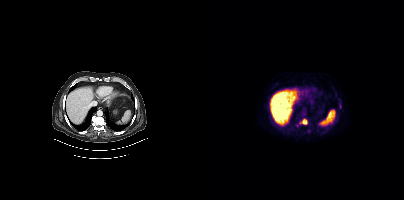
modality: PSMA PET/CT | tracer: 18F | view: axial | PET matrix: 200×200
Coordinates are pixels of the whole 404×200 image, on the PET (right) panel. (showing 1 of 4 foci) PSMA-avid tumor lesion bounding box (x1, y1, x2, y2): x1=302 y1=119 x2=307 y2=124.